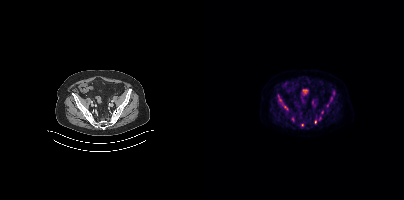
Paired axial CT (left) and PSMA PET (right), [18F]PSMA-1007 tracer. Slice position z = -1380 mm. PET matrix 200×200, 4.1 mm in-plane voxel size. Coordinates are pixels of the whole 404×200 image, on the PET (right) panel. (showing 9 of 10 foci) Small PSMA-avid foci (2 to 4 PET voxels across) near (center x, center y): (333, 92) / (331, 98) / (285, 107) / (293, 118) / (280, 100) / (312, 102) / (315, 122) / (322, 112) / (302, 124).